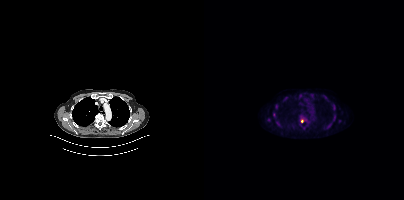
{"modality":"PSMA PET/CT","view":"axial","tracer":"18F-PSMA","image_size":[404,200],"boxes_on":"pet_panel","coord_format":"x0,y0,x1,y1","lesion_bboxes":[[333,105,335,109]],"small_foci_centers":[[274,114],[276,106],[334,117],[302,121],[278,123],[268,119]]}